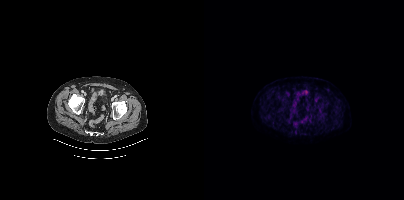
{"modality":"PSMA PET/CT","view":"axial","tracer":"[18F]PSMA-1007","image_size":[404,200],"boxes_on":"pet_panel","coord_format":"x0,y0,x1,y1","psma_avid_lesions":false}